Paired axial CT (left) and PSMA PET (right), [18F]PSMA-1007 tracer. Acquired on Siemens Biograph mCT Flow 20.
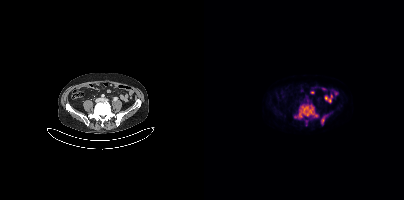
Coordinates are pixels of the whole 404×200 image, on the PET (right) panel. PSMA-avid tumor lesion bounding boxes (x0,y0,x1,y1): [294,104,317,118] [321,115,327,124].